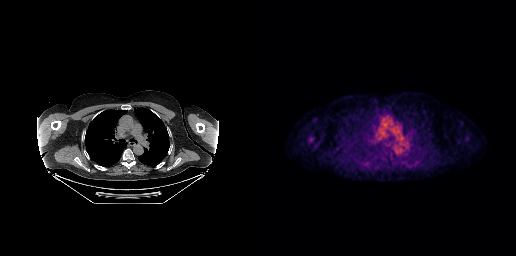
No PSMA-avid tumor lesions on this slice.